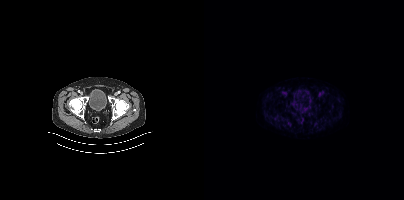
modality: PSMA PET/CT | tracer: 18F-PSMA | view: axial
This slice has no annotated PSMA-avid lesion.